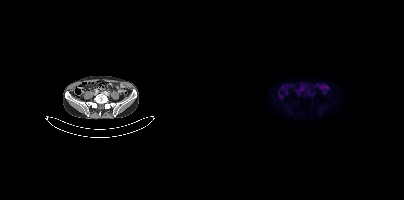
modality: PSMA PET/CT | tracer: 18F-PSMA | view: axial | PET matrix: 200×200
Negative for PSMA-avid disease on this slice.